A rectangle over the head was blacked out to remove identifiable facial features.
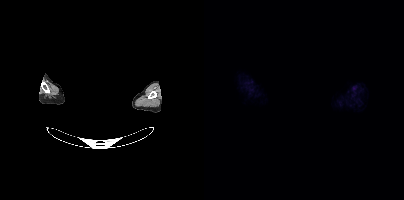
No tumor lesions annotated on this slice.